modality: PSMA PET/CT | tracer: 68Ga-PSMA | view: axial | PET matrix: 200×200
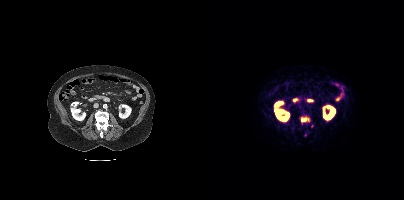
Coordinates are pixels of the whole 404×200 image, on the PET (right) panel. (showing 1 of 3 foci) PSMA-avid tumor lesion bounding box (x0, y0)-(x1, y1): (301, 117)-(310, 123).